Left: CT. Right: PSMA PET, same axial level, [18F]PSMA-1007 tracer. Acquired on Siemens Biograph mCT Flow 20. Slice position z = 378 mm. PET matrix 200×200, 4.1 mm in-plane voxel size.
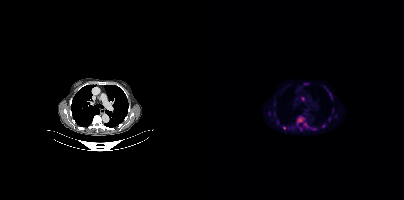
Coordinates are pixels of the whole 404×200 image, on the PET (right) panel. PSMA-avid tumor lesion bounding boxes:
| # | x0 | y0 | x1 | y1 |
|---|---|---|---|---|
| 1 | 297 | 116 | 304 | 123 |
| 2 | 329 | 92 | 332 | 98 |
| 3 | 304 | 123 | 307 | 127 |
Small PSMA-avid foci (2 to 4 PET voxels across) near (center x, center y): (302, 98); (269, 113); (284, 127); (274, 113); (274, 104); (323, 126); (314, 128); (300, 128).